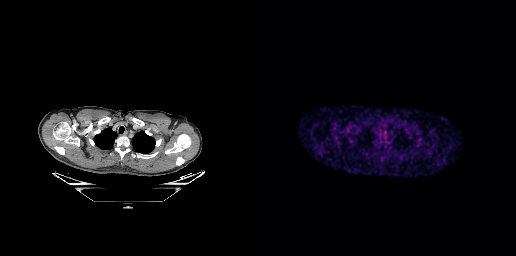
Negative for PSMA-avid disease on this slice.